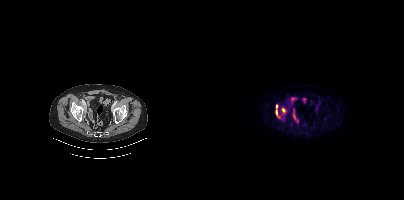
Left: CT. Right: PSMA PET, same axial level, 18F-PSMA tracer. Acquired on Siemens Biograph mCT Flow 20.
Coordinates are pixels of the whole 404×200 image, on the PET (right) panel. PSMA-avid tumor lesion bounding boxes:
| # | x0 | y0 | x1 | y1 |
|---|---|---|---|---|
| 1 | 276 | 110 | 277 | 115 |
Small PSMA-avid foci (2 to 4 PET voxels across) near (center x, center y): (283, 109); (276, 106).